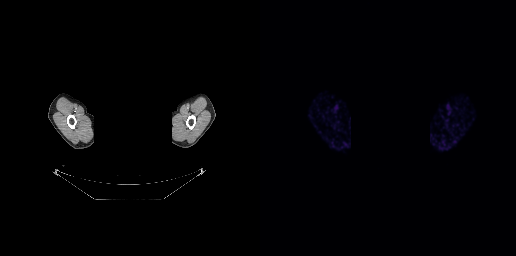
Negative for PSMA-avid disease on this slice. An anonymization step blacked out a rectangle over the head in this scan. Paired axial CT (left) and PSMA PET (right), 68Ga tracer. Slice 271 of 299.